Technique: Left: CT. Right: PSMA PET, same axial level, 18F tracer. PET matrix 200×200, 4.1 mm in-plane voxel size.
Note: Privacy masking over the head, with the pixels inside a rectangle set to black.
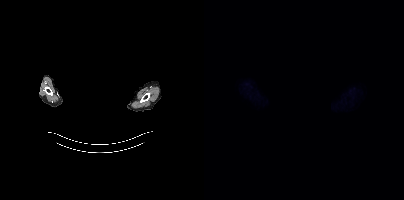
Findings: No tumor lesions annotated on this slice.